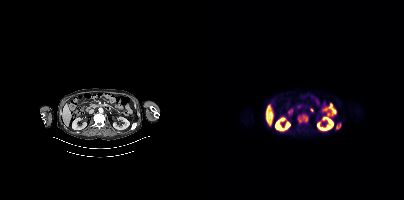
Technique: Paired axial CT (left) and PSMA PET (right), 18F-PSMA tracer. slice 197 of 415. PET matrix 200×200, 4.1 mm in-plane voxel size.
Findings: Coordinates are pixels of the whole 404×200 image, on the PET (right) panel. PSMA-avid tumor lesion bounding boxes (x0, y0)-(x1, y1): (298, 114)-(308, 123) | (336, 123)-(341, 129).